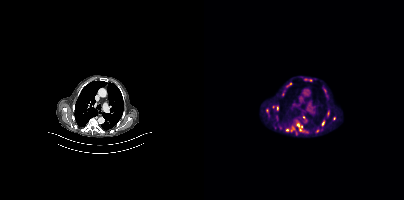
modality: PSMA PET/CT | tracer: 18F-PSMA | view: axial
Coordinates are pixels of the whole 404×200 image, on the PET (right) panel. (showing 8 of 11 foci) PSMA-avid tumor lesion bounding boxes (x0, y0)-(x1, y1): (281, 82)-(292, 96); (296, 120)-(302, 127); (272, 105)-(278, 110); (266, 108)-(268, 113); (276, 116)-(277, 120). Small PSMA-avid foci (2 to 4 PET voxels across) near (center x, center y): (334, 118); (300, 129); (293, 126).